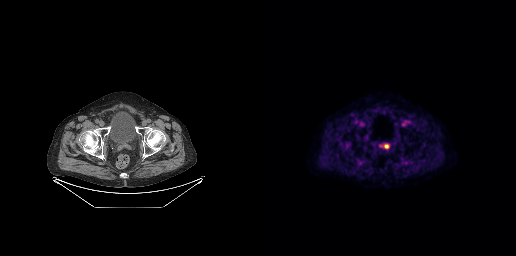
Coordinates are pixels of the whole 516×256 image, on the PET (right) panel. Small PSMA-avid focus (2 to 4 PET voxels across) near (center x, center y): (386, 146). Paired axial CT (left) and PSMA PET (right), [18F]PSMA-1007 tracer. Slice 59 of 263.